Two-panel axial: CT | PSMA PET, 18F-PSMA tracer. Acquired on GE Discovery 690.
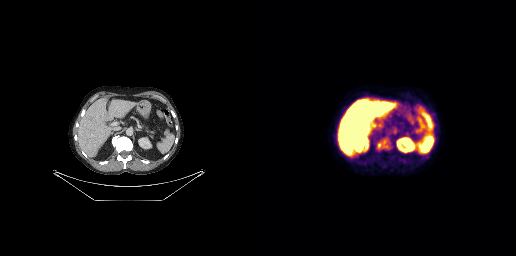
Only PSMA-avid lesion pieces thinner than 2 PET voxels on this slice (not listed).